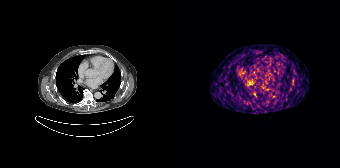
{"modality":"PSMA PET/CT","view":"axial","tracer":"[68Ga]Ga-PSMA-11","image_size":[340,168],"boxes_on":"pet_panel","coord_format":"x0,y0,x1,y1","psma_avid_lesions":false}